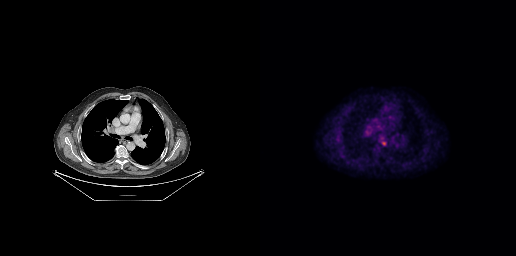
{"modality":"PSMA PET/CT","view":"axial","tracer":"[18F]PSMA-1007","image_size":[516,256],"boxes_on":"pet_panel","coord_format":"x0,y0,x1,y1","lesion_bboxes":[[381,141,386,145]]}